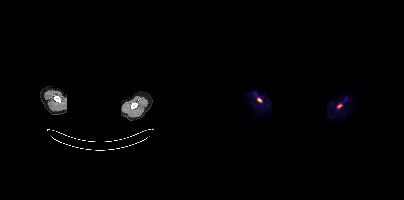
modality: PSMA PET/CT | tracer: [18F]PSMA-1007 | view: axial | PET matrix: 200×200 | de-identification: face masked with black rectangle
Coordinates are pixels of the whole 404×200 image, on the PET (right) panel. Small PSMA-avid foci (2 to 4 PET voxels across) near (center x, center y): (259, 99) | (338, 106).